Technique: Paired axial CT (left) and PSMA PET (right), [68Ga]Ga-PSMA-11 tracer. slice position z = -704 mm. PET matrix 256×256, 2.7 mm in-plane voxel size.
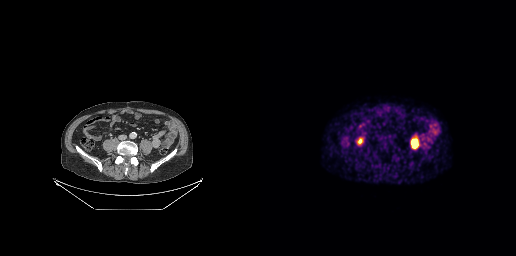
Findings: This slice has no annotated PSMA-avid lesion.